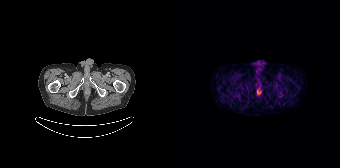
Paired axial CT (left) and PSMA PET (right), 68Ga tracer. Slice 47 of 195. PET matrix 168×168, 4.1 mm in-plane voxel size. This slice has no annotated PSMA-avid lesion.